- any black rectangle over the head is a privacy mask, not anatomy
- Left: CT. Right: PSMA PET, same axial level, 18F-PSMA tracer
- slice 381 of 438
- PET matrix 200×200, 4.1 mm in-plane voxel size
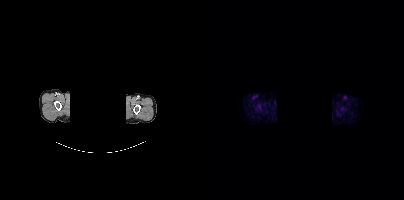
Findings: Negative for PSMA-avid disease on this slice.